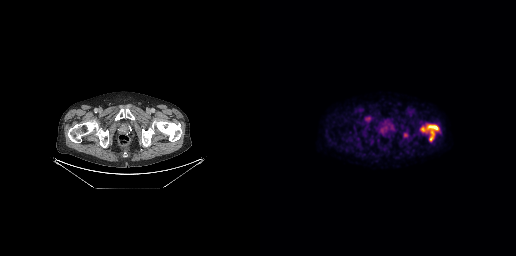
{"modality":"PSMA PET/CT","view":"axial","tracer":"[18F]PSMA-1007","image_size":[516,256],"boxes_on":"pet_panel","coord_format":"x0,y0,x1,y1","lesion_bboxes":[[421,123,438,141]]}